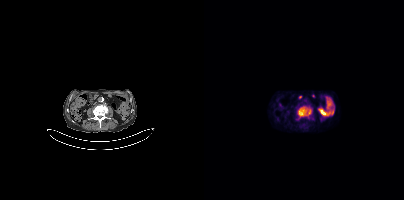
Coordinates are pixels of the whole 404×200 image, on the PET (right) panel. PSMA-avid tumor lesion bounding box (x1, y1, x2, y2): x1=298 y1=106 x2=311 y2=116.